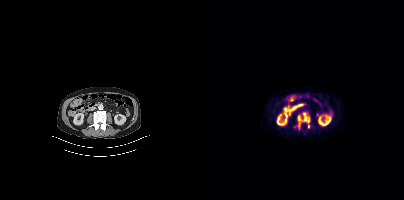
Two-panel axial: CT | PSMA PET, [18F]PSMA-1007 tracer. Slice position z = -638 mm.
Coordinates are pixels of the whole 404×200 image, on the PET (right) panel. PSMA-avid tumor lesion bounding boxes:
| # | x0 | y0 | x1 | y1 |
|---|---|---|---|---|
| 1 | 297 | 112 | 310 | 129 |